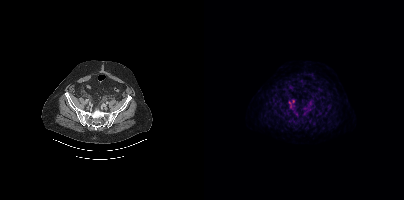
{"modality":"PSMA PET/CT","view":"axial","tracer":"[18F]PSMA-1007","image_size":[404,200],"boxes_on":"pet_panel","coord_format":"x0,y0,x1,y1","lesion_bboxes":[[289,99,295,108]]}